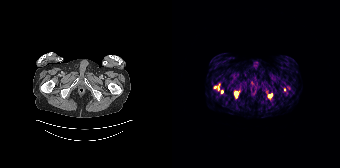
Two-panel axial: CT | PSMA PET, 68Ga-PSMA tracer. Acquired on Siemens Biograph 64-4R TruePoint. Slice 50 of 195. PET matrix 168×168, 4.1 mm in-plane voxel size.
Coordinates are pixels of the whole 340×168 image, on the PET (right) panel. PSMA-avid tumor lesion bounding boxes (partial; 2 more foci not listed):
| # | x0 | y0 | x1 | y1 |
|---|---|---|---|---|
| 1 | 234 | 92 | 238 | 97 |
| 2 | 268 | 94 | 272 | 97 |
Small PSMA-avid foci (2 to 4 PET voxels across) near (center x, center y): (222, 91); (284, 89).